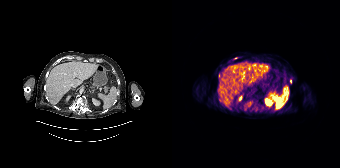
Coordinates are pixels of the whole 340×168 image, on the PET (right) panel. (showing 1 of 2 foci) Small PSMA-avid focus (2 to 4 PET voxels across) near (center x, center y): (235, 58).